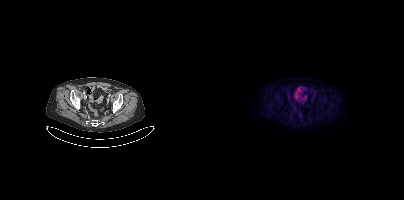
Two-panel axial: CT | PSMA PET, 18F-PSMA tracer. PET matrix 200×200, 4.1 mm in-plane voxel size. No tumor lesions annotated on this slice.